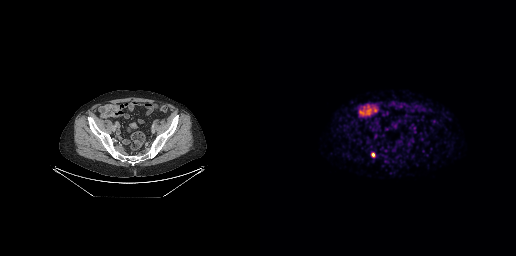
- Left: CT. Right: PSMA PET, same axial level, 68Ga tracer
- acquired on GE Discovery 690
- slice position z = -817 mm
Findings: Coordinates are pixels of the whole 516×256 image, on the PET (right) panel. Small PSMA-avid focus (2 to 4 PET voxels across) near (center x, center y): (372, 154).